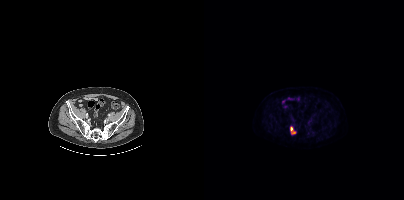
Paired axial CT (left) and PSMA PET (right), 18F tracer.
Coordinates are pixels of the whole 404×200 image, on the PET (right) panel. PSMA-avid tumor lesion bounding boxes:
| # | x0 | y0 | x1 | y1 |
|---|---|---|---|---|
| 1 | 290 | 127 | 295 | 133 |